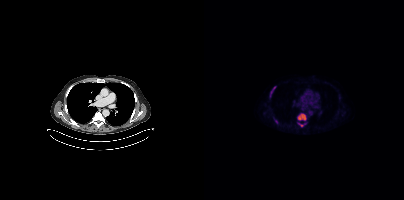
- Left: CT. Right: PSMA PET, same axial level, [18F]PSMA-1007 tracer
- slice position z = 242 mm
- PET matrix 200×200, 4.1 mm in-plane voxel size
Findings: Coordinates are pixels of the whole 404×200 image, on the PET (right) panel. PSMA-avid tumor lesion bounding boxes (x1, y1, x2, y2): x1=297 y1=113 x2=306 y2=120 / x1=270 y1=86 x2=275 y2=97 / x1=298 y1=123 x2=305 y2=126. Small PSMA-avid focus (2 to 4 PET voxels across) near (center x, center y): (276, 121).